Two-panel axial: CT | PSMA PET, 18F tracer. Acquired on Siemens Biograph mCT Flow 20. Slice 299 of 367. PET matrix 200×200, 4.1 mm in-plane voxel size.
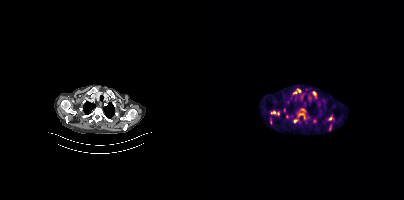
Coordinates are pixels of the whole 404×200 image, on the PET (right) panel. PSMA-avid tumor lesion bounding boxes (partial; 2 more foci not listed):
| # | x0 | y0 | x1 | y1 |
|---|---|---|---|---|
| 1 | 298 | 108 | 305 | 119 |
| 2 | 271 | 111 | 279 | 115 |
| 3 | 269 | 117 | 272 | 124 |
| 4 | 293 | 119 | 298 | 122 |
| 5 | 328 | 125 | 331 | 130 |
| 6 | 313 | 91 | 316 | 95 |